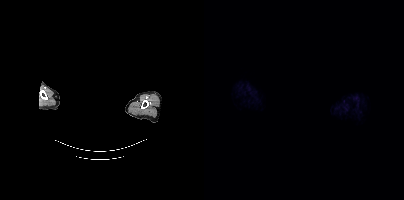
{"modality":"PSMA PET/CT","view":"axial","tracer":"18F","image_size":[404,200],"boxes_on":"pet_panel","coord_format":"x0,y0,x1,y1","deidentification":"privacy mask over head","psma_avid_lesions":false}